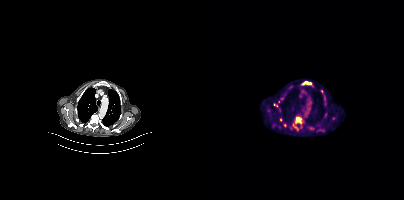
Two-panel axial: CT | PSMA PET, 18F-PSMA tracer. Acquired on Siemens Biograph mCT Flow 20. Coordinates are pixels of the whole 404×200 image, on the PET (right) panel. (showing 10 of 11 foci) PSMA-avid tumor lesion bounding boxes (x0, y0)-(x1, y1): (295, 116)-(303, 124) | (273, 103)-(279, 111) | (303, 83)-(311, 84) | (280, 96)-(284, 100) | (319, 129)-(323, 131). Small PSMA-avid foci (2 to 4 PET voxels across) near (center x, center y): (281, 119) | (289, 88) | (286, 92) | (284, 125) | (268, 110).